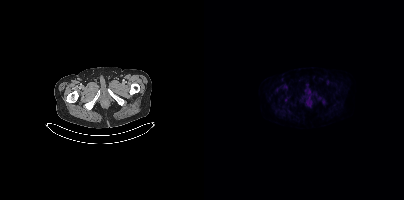
This slice has no annotated PSMA-avid lesion.
modality: PSMA PET/CT | tracer: [18F]PSMA-1007 | view: axial